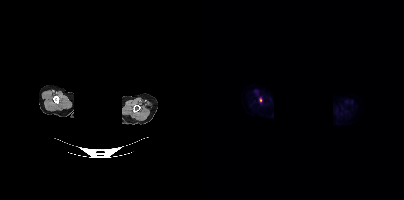
modality: PSMA PET/CT | tracer: 18F-PSMA | view: axial | redaction: head region blacked out before release
Coordinates are pixels of the whole 404×200 image, on the PET (right) panel. Small PSMA-avid focus (2 to 4 PET voxels across) near (center x, center y): (260, 99).